modality: PSMA PET/CT | tracer: 68Ga | view: axial
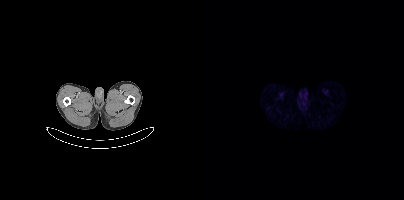
This slice has no annotated PSMA-avid lesion.